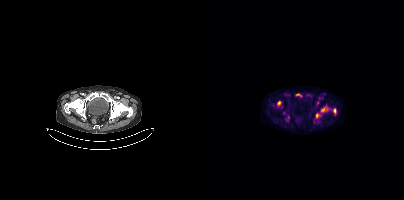
Coordinates are pixels of the whole 404×200 image, on the PET (right) panel. PSMA-avid tumor lesion bounding boxes (partial; 1 more focus not listed):
| # | x0 | y0 | x1 | y1 |
|---|---|---|---|---|
| 1 | 333 | 109 | 336 | 113 |
Small PSMA-avid foci (2 to 4 PET voxels across) near (center x, center y): (322, 109); (317, 115); (279, 102).
Left: CT. Right: PSMA PET, same axial level, [18F]PSMA-1007 tracer. Slice 58 of 373. PET matrix 200×200, 4.1 mm in-plane voxel size.